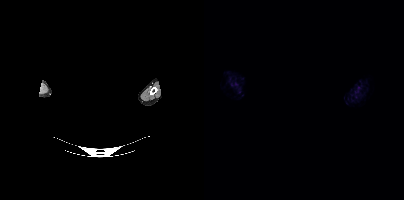
Findings: No tumor lesions annotated on this slice.
- a rectangular block over the head has been blanked out for de-identification
- Left: CT. Right: PSMA PET, same axial level, [18F]PSMA-1007 tracer